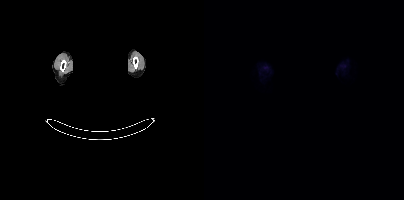
modality: PSMA PET/CT | tracer: [18F]PSMA-1007 | view: axial | PET matrix: 200×200 | deidentification: privacy mask over head
Negative for PSMA-avid disease on this slice.